modality: PSMA PET/CT | tracer: 18F-PSMA | view: axial | PET matrix: 200×200
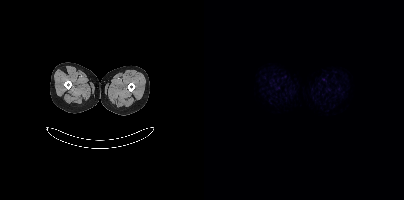
Negative for PSMA-avid disease on this slice.